Two-panel axial: CT | PSMA PET, [18F]PSMA-1007 tracer. Acquired on Siemens Biograph mCT Flow 20.
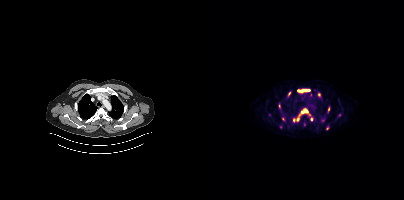
Coordinates are pixels of the whole 404×200 image, on the PET (right) panel. PSMA-avid tumor lesion bounding boxes:
| # | x0 | y0 | x1 | y1 |
|---|---|---|---|---|
| 1 | 293 | 109 | 307 | 121 |
| 2 | 297 | 89 | 310 | 92 |
| 3 | 328 | 107 | 329 | 111 |
Small PSMA-avid foci (2 to 4 PET voxels across) near (center x, center y): (319, 94); (311, 119); (289, 94); (304, 124); (327, 128); (279, 106); (282, 118).